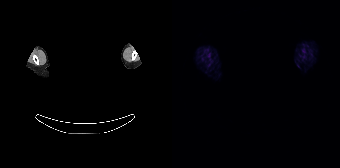
Privacy masking over the head, with the pixels inside a rectangle set to black.
No PSMA-avid tumor lesions on this slice.